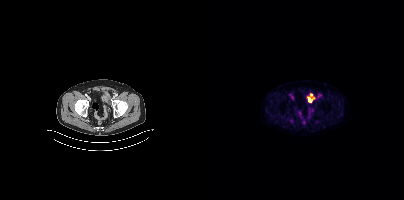
Coordinates are pixels of the whole 404×200 image, on the PET (right) panel. (showing 2 of 3 foci) PSMA-avid tumor lesion bounding box (x0,y0,x1,y1): [289,119,293,122]. Small PSMA-avid focus (2 to 4 PET voxels across) near (center x, center y): (310, 96).